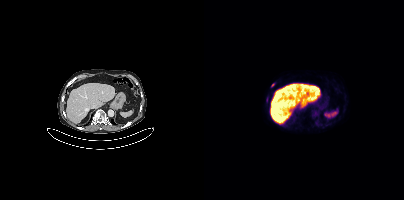
Technique: Paired axial CT (left) and PSMA PET (right), [18F]PSMA-1007 tracer. slice 231 of 429. PET matrix 200×200, 4.1 mm in-plane voxel size.
Findings: Coordinates are pixels of the whole 404×200 image, on the PET (right) panel. (showing 1 of 2 foci) Small PSMA-avid focus (2 to 4 PET voxels across) near (center x, center y): (272, 84).